Paired axial CT (left) and PSMA PET (right), 18F-PSMA tracer. Slice position z = -1008 mm. PET matrix 200×200, 4.1 mm in-plane voxel size.
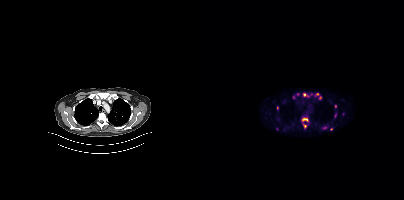
Coordinates are pixels of the whole 404×200 image, on the PET (right) panel. (showing 13 of 15 foci) PSMA-avid tumor lesion bounding boxes (x0, y0)-(x1, y1): (302, 117)-(308, 121) | (303, 124)-(306, 128) | (308, 94)-(312, 97). Small PSMA-avid foci (2 to 4 PET voxels across) near (center x, center y): (297, 94) | (317, 94) | (335, 114) | (304, 94) | (335, 106) | (331, 129) | (293, 97) | (320, 97) | (277, 108) | (343, 113).